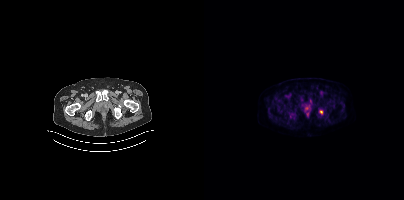
Coordinates are pixels of the whole 404×200 image, on the PET (right) panel. Small PSMA-avid foci (2 to 4 PET voxels across) near (center x, center y): (321, 112) (310, 101).